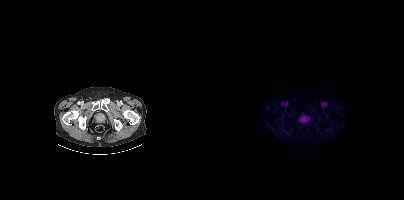
{"modality":"PSMA PET/CT","view":"axial","tracer":"18F-PSMA","image_size":[404,200],"boxes_on":"pet_panel","coord_format":"x0,y0,x1,y1","psma_avid_lesions":false}